De-identified by setting a box covering the face to black before release.
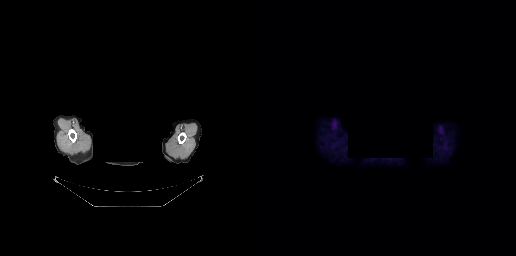
No PSMA-avid tumor lesions on this slice.